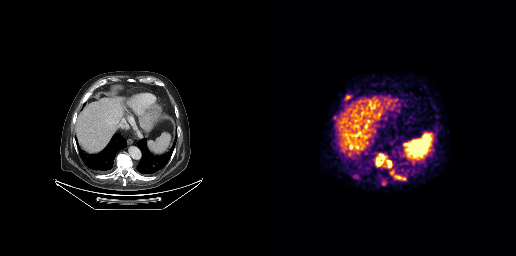
Left: CT. Right: PSMA PET, same axial level, 68Ga tracer. Slice position z = -443 mm. PET matrix 256×256, 2.7 mm in-plane voxel size. Coordinates are pixels of the whole 516×256 image, on the PET (right) panel. (showing 3 of 4 foci) PSMA-avid tumor lesion bounding boxes (x0, y0)-(x1, y1): (375, 153)-(392, 168) / (390, 170)-(400, 179) / (345, 95)-(350, 99).